Left: CT. Right: PSMA PET, same axial level, [18F]PSMA-1007 tracer.
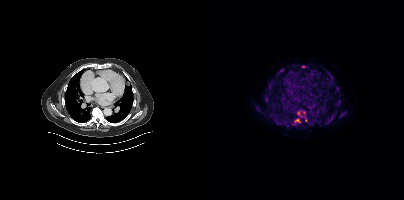
Coordinates are pixels of the whole 404×200 image, on the PET (right) panel. PSMA-avid tumor lesion bounding boxes:
| # | x0 | y0 | x1 | y1 |
|---|---|---|---|---|
| 1 | 297 | 110 | 307 | 121 |
| 2 | 292 | 119 | 300 | 125 |
| 3 | 331 | 112 | 336 | 119 |
| 4 | 264 | 96 | 269 | 101 |
| 5 | 326 | 119 | 331 | 124 |
| 6 | 328 | 73 | 333 | 80 |
| 7 | 336 | 99 | 341 | 104 |
| 8 | 269 | 113 | 273 | 117 |
| 9 | 341 | 113 | 345 | 116 |
| 10 | 278 | 69 | 283 | 73 |
Small PSMA-avid foci (2 to 4 PET voxels across) near (center x, center y): (337, 87); (269, 91); (303, 66); (333, 82).